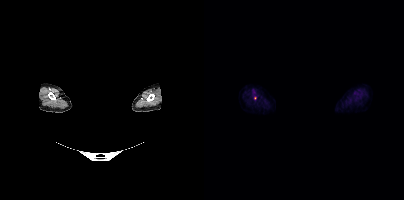
A rectangle over the head was blacked out to remove identifiable facial features.
Only PSMA-avid lesion pieces thinner than 2 PET voxels on this slice (not listed).